modality: PSMA PET/CT | tracer: [18F]PSMA-1007 | view: axial | PET matrix: 200×200 | de-identification: rectangular block over head set to black
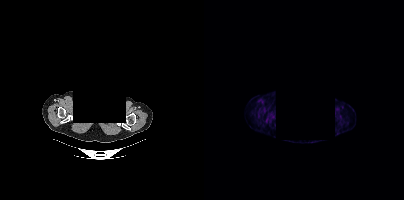
No PSMA-avid tumor lesions on this slice.